Left: CT. Right: PSMA PET, same axial level, 18F-PSMA tracer. Acquired on Siemens Biograph mCT Flow 20. Slice 63 of 401.
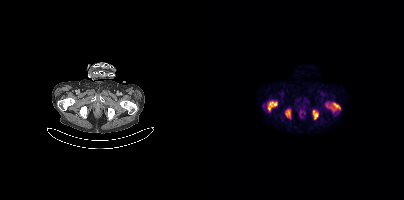
Coordinates are pixels of the whole 404×200 image, on the PET (right) panel. PSMA-avid tumor lesion bounding boxes:
| # | x0 | y0 | x1 | y1 |
|---|---|---|---|---|
| 1 | 326 | 102 | 340 | 111 |
| 2 | 268 | 102 | 277 | 110 |
| 3 | 313 | 110 | 318 | 119 |
| 4 | 286 | 109 | 290 | 117 |